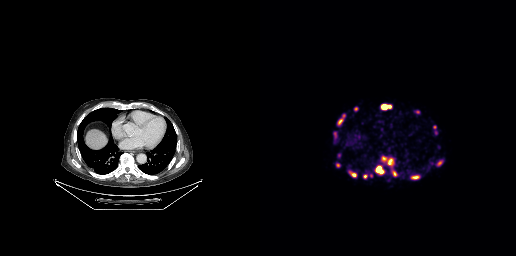
Paired axial CT (left) and PSMA PET (right), 68Ga-PSMA tracer. Coordinates are pixels of the whole 516×256 image, on the PET (right) panel. (showing 15 of 17 foci) PSMA-avid tumor lesion bounding boxes (x0, y0)-(x1, y1): (436, 159)-(443, 165); (382, 105)-(390, 108); (389, 158)-(392, 163); (336, 163)-(340, 167); (363, 174)-(367, 178); (338, 119)-(342, 124); (382, 157)-(386, 160); (413, 176)-(418, 178). Small PSMA-avid foci (2 to 4 PET voxels across) near (center x, center y): (378, 168); (353, 174); (417, 112); (436, 132); (371, 175); (356, 109); (435, 127).